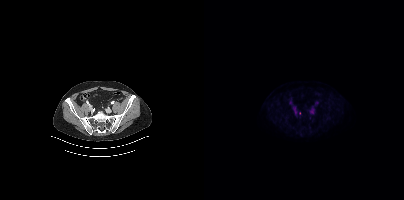
Only PSMA-avid lesion pieces thinner than 2 PET voxels on this slice (not listed). Two-panel axial: CT | PSMA PET, [18F]PSMA-1007 tracer. Slice position z = -1465 mm.